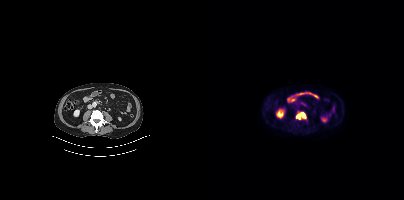
Two-panel axial: CT | PSMA PET, 18F tracer. Slice 165 of 413. Coordinates are pixels of the whole 404×200 image, on the PET (right) panel. PSMA-avid tumor lesion bounding box (x0,y0,x1,y1): [296,112,305,118].